- Paired axial CT (left) and PSMA PET (right), 68Ga-PSMA tracer
- slice position z = -620 mm
- PET matrix 256×256, 2.7 mm in-plane voxel size
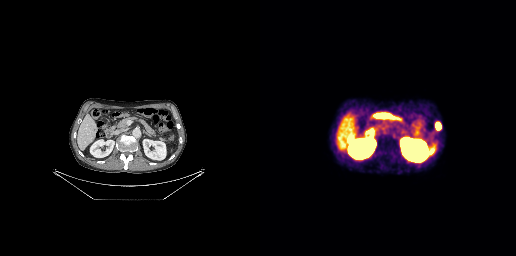
Findings: Coordinates are pixels of the whole 516×256 image, on the PET (right) panel. PSMA-avid tumor lesion bounding box (x0,y0,x1,y1): [435,122,441,129].